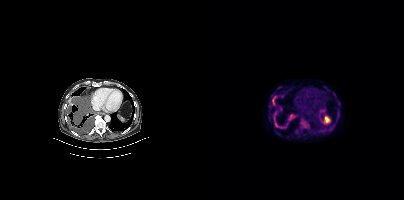
Coordinates are pixels of the whole 404×200 image, on the PET (right) panel. PSMA-avid tumor lesion bounding boxes (x0, y0)-(x1, y1): (300, 120)-(307, 127) | (274, 118)-(282, 128) | (272, 96)-(276, 105) | (288, 114)-(293, 120). Two-panel axial: CT | PSMA PET, 18F-PSMA tracer. Acquired on Siemens Biograph mCT Flow 20. Slice position z = -1192 mm.